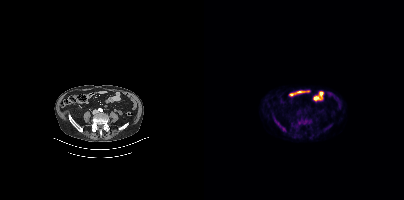
- Two-panel axial: CT | PSMA PET, [18F]PSMA-1007 tracer
Findings: Coordinates are pixels of the whole 404×200 image, on the PET (right) panel. PSMA-avid tumor lesion bounding boxes (x0, y0)-(x1, y1): (274, 119)-(286, 131) / (301, 118)-(308, 123).